- Two-panel axial: CT | PSMA PET, 18F-PSMA tracer
- PET matrix 200×200, 4.1 mm in-plane voxel size
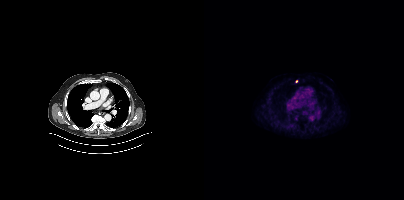
Findings: Coordinates are pixels of the whole 404×200 image, on the PET (right) panel. Small PSMA-avid focus (2 to 4 PET voxels across) near (center x, center y): (296, 81).